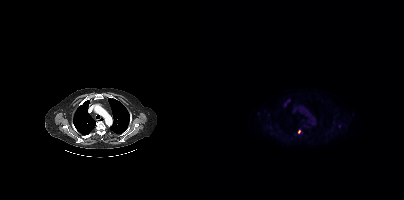
{"modality":"PSMA PET/CT","view":"axial","tracer":"18F","image_size":[404,200],"boxes_on":"pet_panel","coord_format":"x0,y0,x1,y1","lesion_bboxes":[],"small_foci_centers":[[299,131]]}